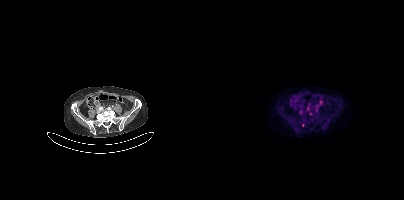
Left: CT. Right: PSMA PET, same axial level, 18F tracer. Acquired on Siemens Biograph mCT Flow 20. Slice position z = -1414 mm. Coordinates are pixels of the whole 404×200 image, on the PET (right) panel. (showing 3 of 4 foci) Small PSMA-avid foci (2 to 4 PET voxels across) near (center x, center y): (303, 125); (307, 108); (300, 111).